- Left: CT. Right: PSMA PET, same axial level, 68Ga tracer
- slice 135 of 263
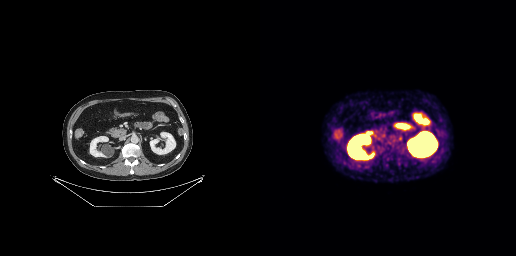
Findings: No PSMA-avid tumor lesions on this slice.